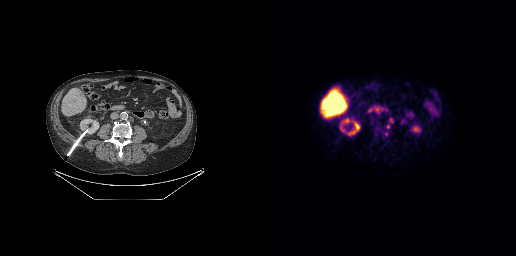
modality: PSMA PET/CT | tracer: 18F-PSMA | view: axial | PET matrix: 256×256
Coordinates are pixels of the whole 516×256 image, on the PET (right) panel. PSMA-avid tumor lesion bounding boxes (x0,y0,x1,y1): [389,118,393,123], [386,124,390,128]. Small PSMA-avid focus (2 to 4 PET voxels across) near (center x, center y): (386, 133).